Left: CT. Right: PSMA PET, same axial level, [18F]PSMA-1007 tracer. Acquired on Siemens Biograph mCT Flow 20.
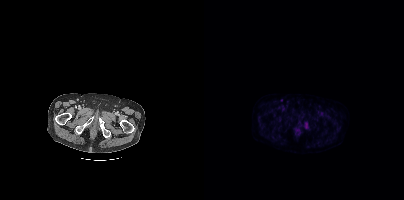
No PSMA-avid tumor lesions on this slice.